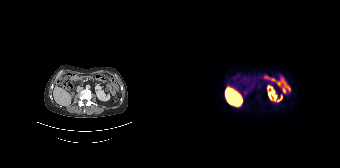
Technique: Left: CT. Right: PSMA PET, same axial level, 18F-PSMA tracer. acquired on Siemens Biograph 64-4R TruePoint. slice position z = -1400 mm.
Findings: Negative for PSMA-avid disease on this slice.